modality: PSMA PET/CT | tracer: [18F]PSMA-1007 | view: axial | PET matrix: 200×200
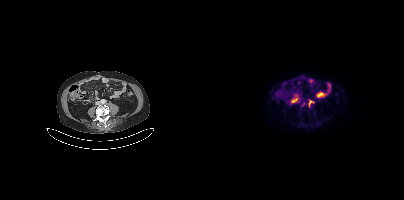
Coordinates are pixels of the whole 404×200 image, on the PET (right) panel. PSMA-avid tumor lesion bounding box (x0,y0,x1,y1): [309,101,313,106].